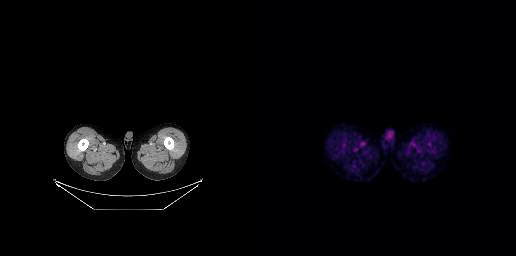
Paired axial CT (left) and PSMA PET (right), 18F tracer. Acquired on GE Discovery 690. Slice position z = -862 mm. This slice has no annotated PSMA-avid lesion.